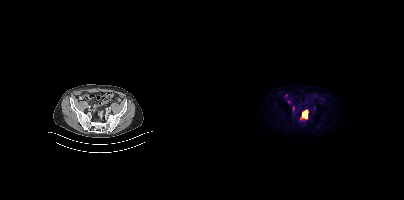
- Left: CT. Right: PSMA PET, same axial level, 18F-PSMA tracer
- acquired on Siemens Biograph mCT Flow 20
Findings: Coordinates are pixels of the whole 404×200 image, on the PET (right) panel. (showing 2 of 4 foci) PSMA-avid tumor lesion bounding box (x0,y0,x1,y1): [301,110,308,118]. Small PSMA-avid focus (2 to 4 PET voxels across) near (center x, center y): (288, 101).